Paired axial CT (left) and PSMA PET (right), 18F tracer. Acquired on Siemens Biograph mCT Flow 20. Slice position z = -576 mm.
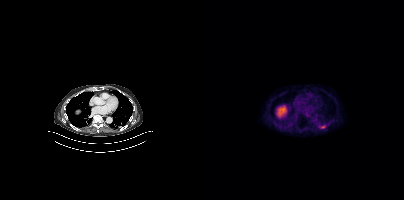
Coordinates are pixels of the whole 404×200 image, on the PET (right) panel. PSMA-avid tumor lesion bounding boxes:
| # | x0 | y0 | x1 | y1 |
|---|---|---|---|---|
| 1 | 319 | 125 | 325 | 128 |